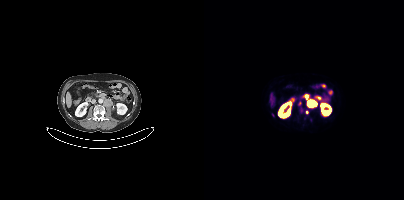
{"image_size":[404,200],"boxes_on":"pet_panel","coord_format":"x0,y0,x1,y1","lesion_bboxes":[],"small_foci_centers":[[299,104],[272,115],[301,110],[306,112]],"modality":"PSMA PET/CT","view":"axial","tracer":"68Ga-PSMA"}